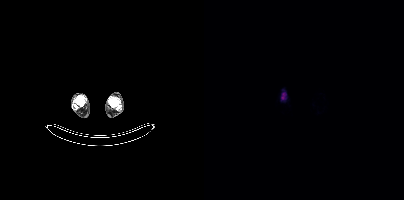
Only PSMA-avid lesion pieces thinner than 2 PET voxels on this slice (not listed).
modality: PSMA PET/CT | tracer: [18F]PSMA-1007 | view: axial | PET matrix: 200×200